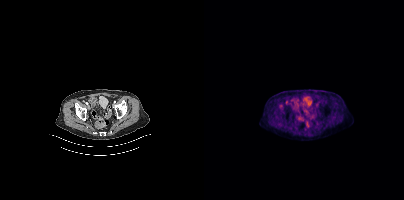
{"modality":"PSMA PET/CT","view":"axial","tracer":"18F","image_size":[404,200],"boxes_on":"pet_panel","coord_format":"x0,y0,x1,y1","psma_avid_lesions":false}